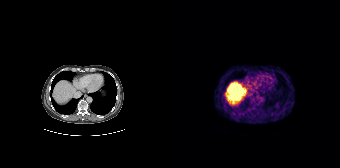
- Left: CT. Right: PSMA PET, same axial level, 68Ga-PSMA tracer
- slice 116 of 195
Findings: This slice has no annotated PSMA-avid lesion.